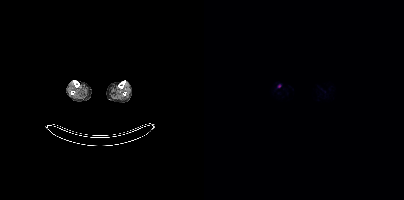
Coordinates are pixels of the whole 404×200 image, on the PET (right) panel. Small PSMA-avid focus (2 to 4 PET voxels across) near (center x, center y): (279, 86).